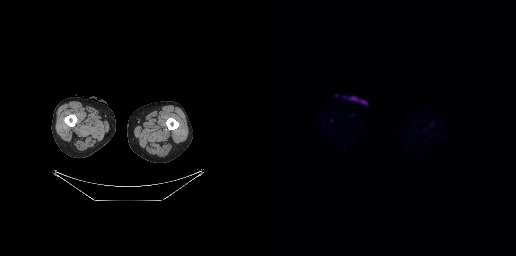
{"image_size":[516,256],"boxes_on":"pet_panel","coord_format":"x0,y0,x1,y1","psma_avid_lesions":false,"modality":"PSMA PET/CT","view":"axial","tracer":"18F"}